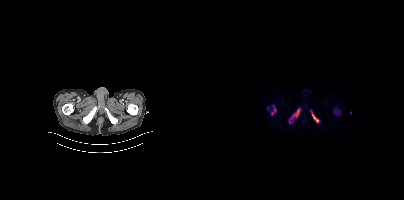
Coordinates are pixels of the whole 404×200 image, on the PET (right) panel. PSMA-avid tumor lesion bounding boxes (x1, y1, x2, y2): x1=293 y1=109 x2=299 y2=117; x1=271 y1=105 x2=276 y2=115; x1=312 y1=113 x2=318 y2=122.